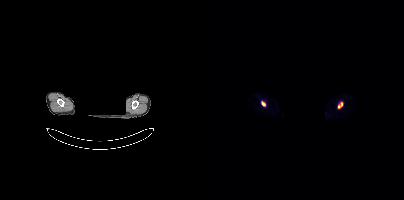
Coordinates are pixels of the whole 404×200 image, on the PET (right) panel. PSMA-avid tumor lesion bounding box (x0,y0,x1,y1): [338,102,342,108]. Small PSMA-avid focus (2 to 4 PET voxels across) near (center x, center y): (263, 103).
redaction: facial region redacted | modality: PSMA PET/CT | tracer: [68Ga]Ga-PSMA-11 | view: axial | PET matrix: 200×200